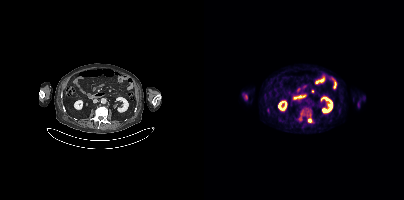
- Left: CT. Right: PSMA PET, same axial level, 18F tracer
- acquired on Siemens Biograph mCT Flow 20
Findings: Coordinates are pixels of the whole 404×200 image, on the PET (right) panel. PSMA-avid tumor lesion bounding box (x0, y0)-(x1, y1): (298, 112)-(312, 122).